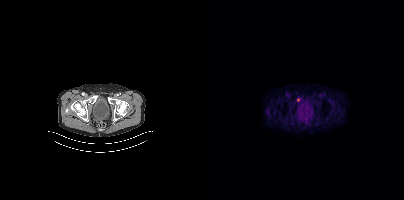
- Left: CT. Right: PSMA PET, same axial level, [18F]PSMA-1007 tracer
- PET matrix 200×200, 4.1 mm in-plane voxel size
Findings: Coordinates are pixels of the whole 404×200 image, on the PET (right) panel. Small PSMA-avid focus (2 to 4 PET voxels across) near (center x, center y): (298, 100).